Technique: Left: CT. Right: PSMA PET, same axial level, 18F-PSMA tracer. acquired on Siemens Biograph mCT Flow 20. slice position z = 80 mm. PET matrix 200×200, 4.1 mm in-plane voxel size.
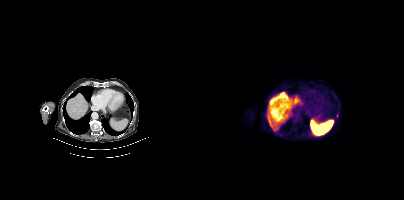
Findings: Only PSMA-avid lesion pieces thinner than 2 PET voxels on this slice (not listed).